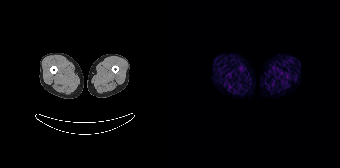
- Paired axial CT (left) and PSMA PET (right), 68Ga tracer
Findings: Negative for PSMA-avid disease on this slice.